- Left: CT. Right: PSMA PET, same axial level, 18F tracer
- slice position z = -1290 mm
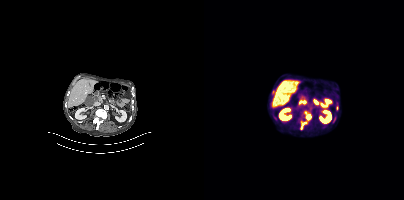
Findings: Coordinates are pixels of the whole 404×200 image, on the PET (right) panel. (showing 2 of 4 foci) PSMA-avid tumor lesion bounding box (x0,y0,x1,y1): [299,120,307,130]. Small PSMA-avid focus (2 to 4 PET voxels across) near (center x, center y): (334, 118).